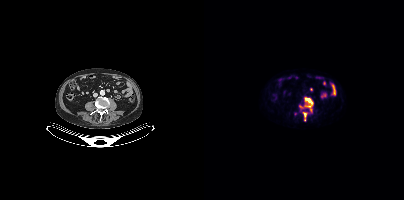
Coordinates are pixels of the whole 404×200 image, on the PET (right) panel. PSMA-avid tumor lesion bounding boxes (x1, y1, x2, y2): x1=305 y1=98 x2=312 y2=107 / x1=303 y1=112 x2=305 y2=120 / x1=300 y1=106 x2=304 y2=107. Small PSMA-avid focus (2 to 4 PET voxels across) near (center x, center y): (310, 110).